- Paired axial CT (left) and PSMA PET (right), 68Ga tracer
- PET matrix 168×168, 4.1 mm in-plane voxel size
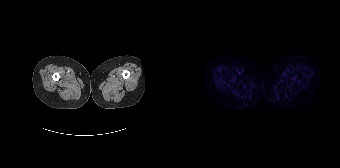
Findings: Negative for PSMA-avid disease on this slice.